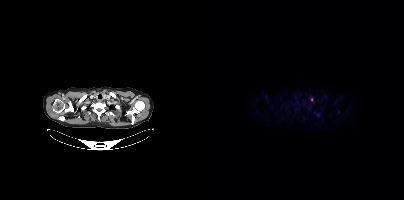
Coordinates are pixels of the whole 404×200 image, on the PET (right) panel. (showing 1 of 2 foci) Small PSMA-avid focus (2 to 4 PET voxels across) near (center x, center y): (311, 99).
modality: PSMA PET/CT | tracer: 18F-PSMA | view: axial